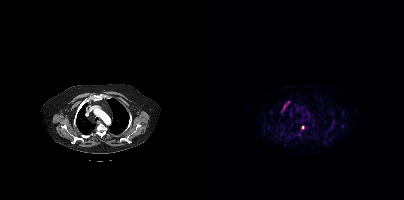
{"modality":"PSMA PET/CT","view":"axial","tracer":"[68Ga]Ga-PSMA-11","image_size":[404,200],"boxes_on":"pet_panel","coord_format":"x0,y0,x1,y1","partial":true,"lesion_bboxes":[[281,101,290,112],[301,125,304,130]],"small_foci_centers":[[299,134]]}